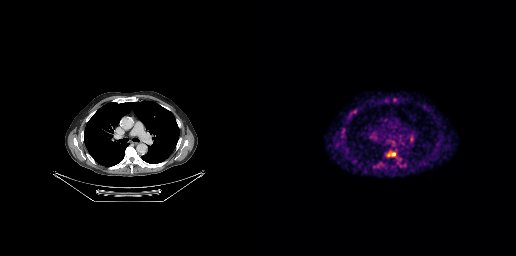
- Paired axial CT (left) and PSMA PET (right), [68Ga]Ga-PSMA-11 tracer
- slice position z = -442 mm
- PET matrix 256×256, 2.7 mm in-plane voxel size
Findings: Coordinates are pixels of the whole 516×256 image, on the PET (right) panel. Small PSMA-avid focus (2 to 4 PET voxels across) near (center x, center y): (394, 154).